De-identified by setting a box covering the face to black before release. Paired axial CT (left) and PSMA PET (right), 18F tracer. Acquired on Siemens Biograph mCT Flow 20. Slice position z = -312 mm. PET matrix 200×200, 4.1 mm in-plane voxel size.
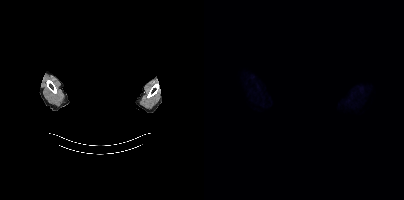
No PSMA-avid tumor lesions on this slice.